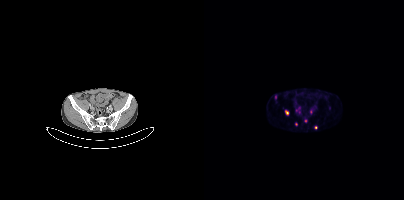
Paired axial CT (left) and PSMA PET (right), 68Ga tracer.
Coordinates are pixels of the whole 404×200 image, on the PET (right) panel. PSMA-avid tumor lesion bounding boxes (partial; 3 more foci not listed):
| # | x0 | y0 | x1 | y1 |
|---|---|---|---|---|
| 1 | 285 | 110 | 288 | 114 |
Small PSMA-avid foci (2 to 4 PET voxels across) near (center x, center y): (305, 120); (275, 97); (315, 127); (299, 112); (298, 107).